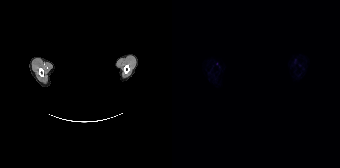
Paired axial CT (left) and PSMA PET (right), [18F]PSMA-1007 tracer. Acquired on Siemens Biograph 64-4R TruePoint. Slice position z = 2042 mm. PET matrix 168×168, 4.1 mm in-plane voxel size. Head region blanked for anonymization (face removed). This slice has no annotated PSMA-avid lesion.